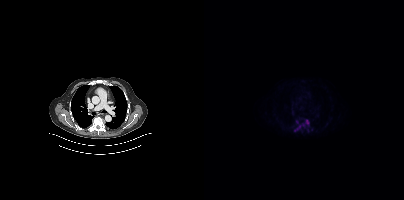
Coordinates are pixels of the whole 404×200 image, on the PET (right) panel. PSMA-avid tumor lesion bounding boxes:
| # | x0 | y0 | x1 | y1 |
|---|---|---|---|---|
| 1 | 296 | 119 | 309 | 130 |
Left: CT. Right: PSMA PET, same axial level, 18F tracer. Slice position z = -554 mm.